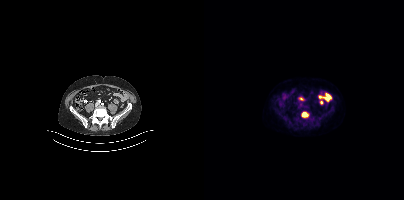
{"modality":"PSMA PET/CT","view":"axial","tracer":"18F-PSMA","image_size":[404,200],"boxes_on":"pet_panel","coord_format":"x0,y0,x1,y1","lesion_bboxes":[[301,112,308,117]]}